Technique: Two-panel axial: CT | PSMA PET, [18F]PSMA-1007 tracer.
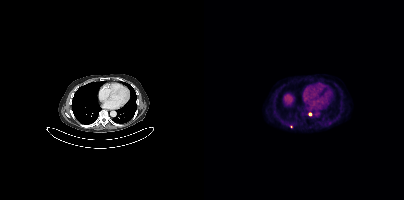
Findings: Coordinates are pixels of the whole 404×200 image, on the PET (right) panel. Small PSMA-avid foci (2 to 4 PET voxels across) near (center x, center y): (310, 114); (291, 126).